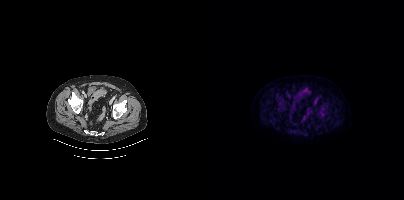
modality: PSMA PET/CT | tracer: 18F-PSMA | view: axial
Negative for PSMA-avid disease on this slice.